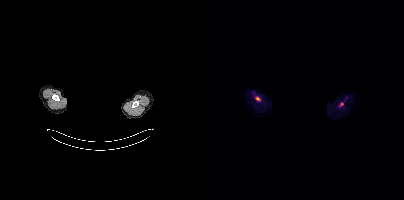
modality: PSMA PET/CT | tracer: [18F]PSMA-1007 | view: axial | deidentification: facial region redacted
Coordinates are pixels of the whole 404×200 image, on the PET (right) panel. Small PSMA-avid focus (2 to 4 PET voxels across) near (center x, center y): (257, 98).